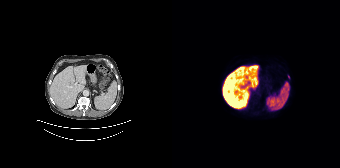
Paired axial CT (left) and PSMA PET (right), [18F]PSMA-1007 tracer. Acquired on Siemens Biograph 64-4R TruePoint. Slice 122 of 195. Coordinates are pixels of the whole 340×168 image, on the PET (right) panel. Small PSMA-avid focus (2 to 4 PET voxels across) near (center x, center y): (288, 76).